- Left: CT. Right: PSMA PET, same axial level, 18F tracer
- slice position z = 114 mm
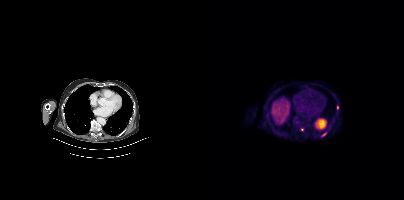
Findings: Coordinates are pixels of the whole 404×200 image, on the PET (right) panel. (showing 2 of 3 foci) Small PSMA-avid foci (2 to 4 PET voxels across) near (center x, center y): (302, 129) / (337, 107).